- Left: CT. Right: PSMA PET, same axial level, 18F tracer
- slice 17 of 431
- PET matrix 200×200, 4.1 mm in-plane voxel size
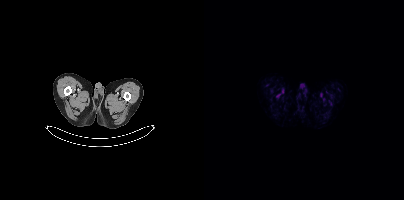
Findings: No tumor lesions annotated on this slice.